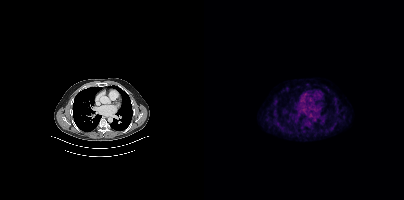
{"image_size":[404,200],"boxes_on":"pet_panel","coord_format":"x0,y0,x1,y1","psma_avid_lesions":false,"modality":"PSMA PET/CT","view":"axial","tracer":"[18F]PSMA-1007"}